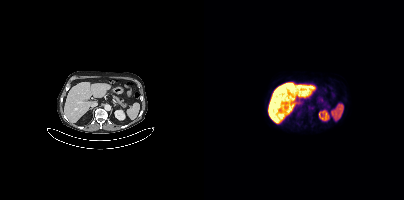
No tumor lesions annotated on this slice. Two-panel axial: CT | PSMA PET, [18F]PSMA-1007 tracer. Acquired on Siemens Biograph mCT Flow 20.